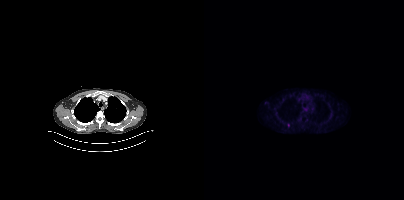
Coordinates are pixels of the whole 404×200 image, on the PET (right) panel. PSMA-avid tumor lesion bounding box (x0, y0)-(x1, y1): (287, 123)-(289, 127).
modality: PSMA PET/CT | tracer: [18F]PSMA-1007 | view: axial | PET matrix: 200×200